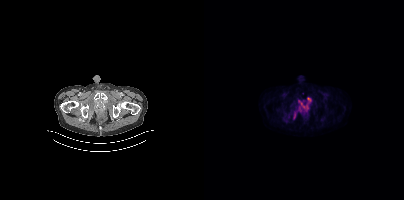
- Left: CT. Right: PSMA PET, same axial level, 18F tracer
- acquired on Siemens Biograph mCT Flow 20
- slice position z = -68 mm
- PET matrix 200×200, 4.1 mm in-plane voxel size
Findings: Coordinates are pixels of the whole 404×200 image, on the PET (right) panel. (showing 2 of 3 foci) PSMA-avid tumor lesion bounding boxes (x0, y0)-(x1, y1): (298, 97)-(311, 111) | (293, 114)-(296, 118).